modality: PSMA PET/CT | tracer: [18F]PSMA-1007 | view: axial | deidentification: head region blanked (face removed)
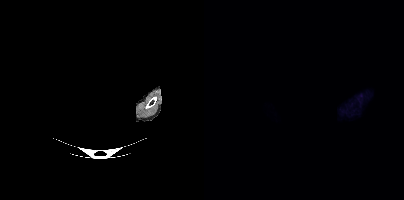
This slice has no annotated PSMA-avid lesion.